modality: PSMA PET/CT | tracer: 18F-PSMA | view: axial | PET matrix: 200×200
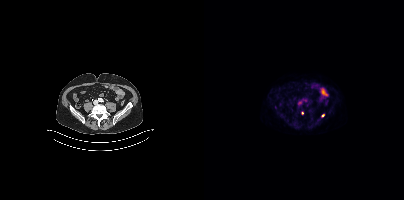
Coordinates are pixels of the whole 404×200 image, on the PET (right) panel. Small PSMA-avid foci (2 to 4 PET voxels across) near (center x, center y): (275, 107); (302, 113); (322, 115).